Left: CT. Right: PSMA PET, same axial level, [18F]PSMA-1007 tracer. Slice position z = 249 mm.
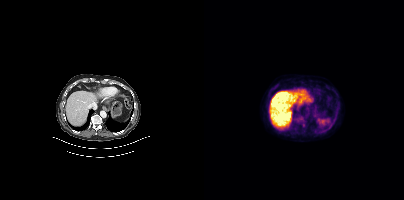
Coordinates are pixels of the whole 404×200 image, on the PET (right) panel. PSMA-avid tumor lesion bounding box (x0,y0,x1,y1): [301,121,304,126].